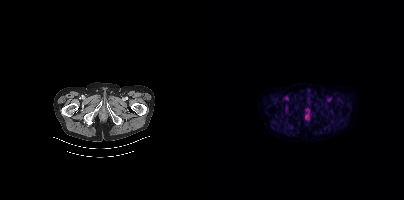
{"modality":"PSMA PET/CT","view":"axial","tracer":"18F","image_size":[404,200],"boxes_on":"pet_panel","coord_format":"x0,y0,x1,y1","psma_avid_lesions":false}